modality: PSMA PET/CT | tracer: 18F-PSMA | view: axial
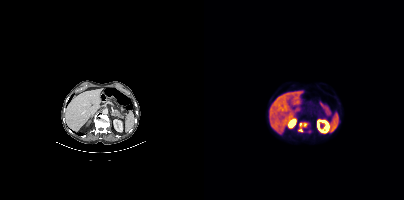
Coordinates are pixels of the whole 404×200 image, on the PET (right) panel. PSMA-avid tumor lesion bounding box (x0,y0,x1,y1): [298,123,306,131]. Small PSMA-avid focus (2 to 4 PET voxels across) near (center x, center y): (309, 131).